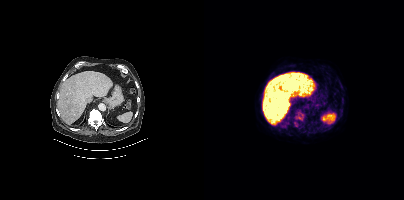
Two-panel axial: CT | PSMA PET, 18F-PSMA tracer. PET matrix 200×200, 4.1 mm in-plane voxel size. Only PSMA-avid lesion pieces thinner than 2 PET voxels on this slice (not listed).